Technique: Left: CT. Right: PSMA PET, same axial level, 18F tracer. PET matrix 200×200, 4.1 mm in-plane voxel size.
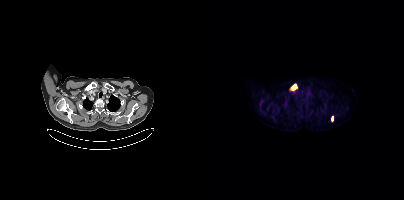
Findings: Coordinates are pixels of the whole 404×200 image, on the PET (right) panel. PSMA-avid tumor lesion bounding box (x0, y0)-(x1, y1): (292, 84)-(296, 89). Small PSMA-avid focus (2 to 4 PET voxels across) near (center x, center y): (332, 118).